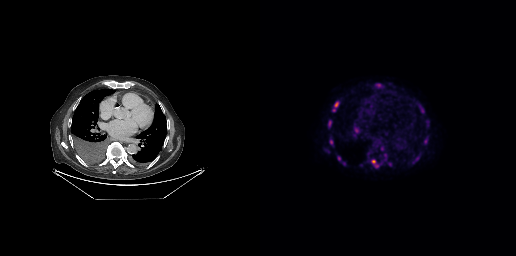
modality: PSMA PET/CT | tracer: 18F-PSMA | view: axial
Coordinates are pixels of the whole 516×256 image, on the PET (right) panel. (showing 5 of 8 foci) PSMA-avid tumor lesion bounding boxes (x0,y0,x1,y1): [334,102,338,106], [330,140,332,144]. Small PSMA-avid foci (2 to 4 PET voxels across) near (center x, center y): (373, 161), (339, 157), (333, 109).